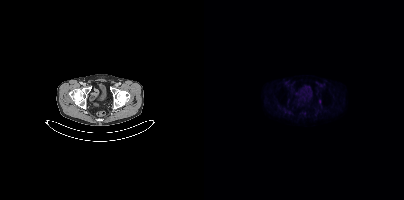
Technique: Paired axial CT (left) and PSMA PET (right), [18F]PSMA-1007 tracer. slice 69 of 409.
Findings: Coordinates are pixels of the whole 404×200 image, on the PET (right) panel. Small PSMA-avid focus (2 to 4 PET voxels across) near (center x, center y): (320, 101).